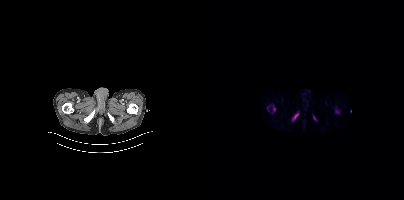
Coordinates are pixels of the whole 404×200 image, on the PET (right) panel. PSMA-avid tumor lesion bounding box (x1, y1, x2, y2): x1=295 y1=114 x2=297 y2=118. Small PSMA-avid focus (2 to 4 PET voxels across) near (center x, center y): (274, 109).